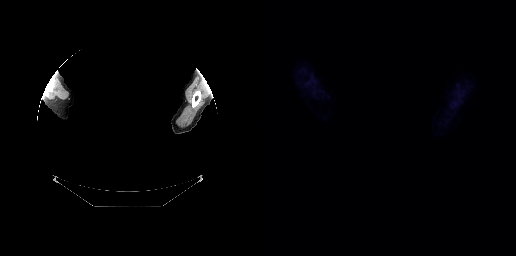
redaction: rectangular block over head set to black | modality: PSMA PET/CT | tracer: 18F-PSMA | view: axial | PET matrix: 256×256
Negative for PSMA-avid disease on this slice.